Two-panel axial: CT | PSMA PET, [18F]PSMA-1007 tracer. PET matrix 200×200, 4.1 mm in-plane voxel size.
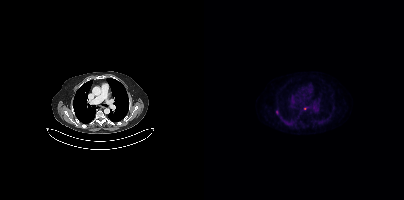
Coordinates are pixels of the whole 404×200 image, on the PET (right) panel. (showing 1 of 2 foci) Small PSMA-avid focus (2 to 4 PET voxels across) near (center x, center y): (277, 112).